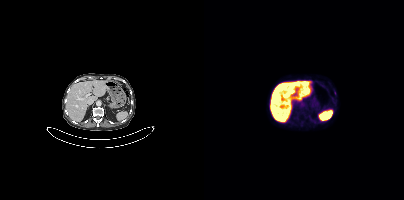
{"modality":"PSMA PET/CT","view":"axial","tracer":"18F","image_size":[404,200],"boxes_on":"pet_panel","coord_format":"x0,y0,x1,y1","psma_avid_lesions":false}